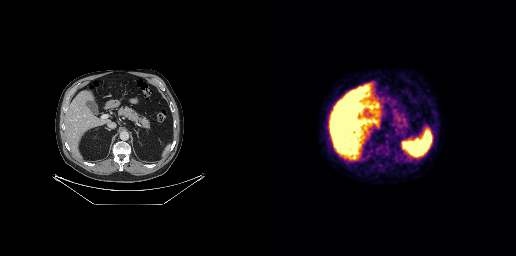
This slice has no annotated PSMA-avid lesion.